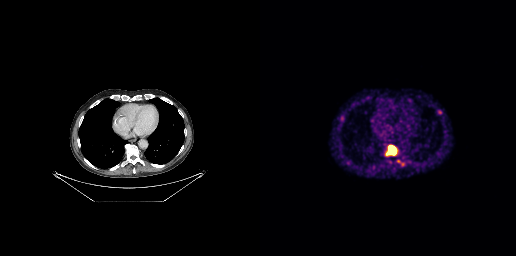
- Paired axial CT (left) and PSMA PET (right), 68Ga-PSMA tracer
- slice 159 of 263
- PET matrix 256×256, 2.7 mm in-plane voxel size
Findings: Coordinates are pixels of the whole 516×256 image, on the PET (right) panel. PSMA-avid tumor lesion bounding box (x0, y0)-(x1, y1): (385, 146)-(396, 155). Small PSMA-avid foci (2 to 4 PET voxels across) near (center x, center y): (348, 163) | (441, 111).